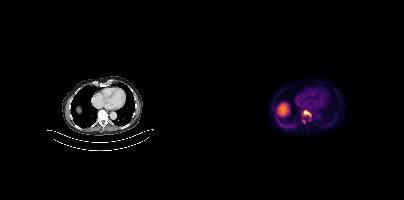
Two-panel axial: CT | PSMA PET, 18F tracer. Slice 257 of 423.
Coordinates are pixels of the whole 404×200 image, on the PET (right) panel. PSMA-avid tumor lesion bounding boxes:
| # | x0 | y0 | x1 | y1 |
|---|---|---|---|---|
| 1 | 303 | 110 | 311 | 116 |
Small PSMA-avid focus (2 to 4 PET voxels across) near (center x, center y): (303, 121).